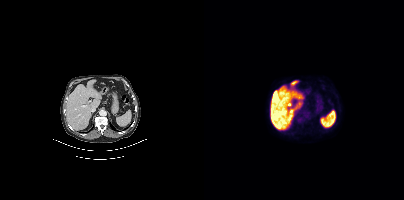
No PSMA-avid tumor lesions on this slice. Left: CT. Right: PSMA PET, same axial level, 18F-PSMA tracer. Acquired on Siemens Biograph mCT Flow 20. PET matrix 200×200, 4.1 mm in-plane voxel size.